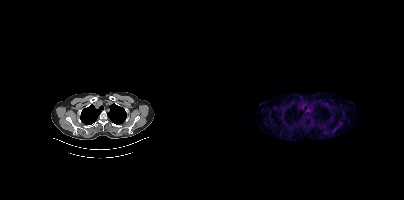
- Left: CT. Right: PSMA PET, same axial level, 68Ga-PSMA tracer
- acquired on Siemens Biograph mCT Flow 20
- slice position z = -527 mm
Findings: No tumor lesions annotated on this slice.